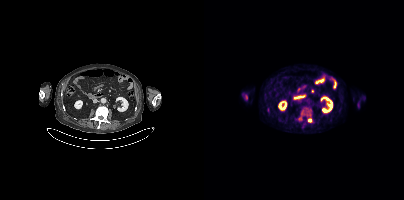
{"modality":"PSMA PET/CT","view":"axial","tracer":"18F","image_size":[404,200],"boxes_on":"pet_panel","coord_format":"x0,y0,x1,y1","lesion_bboxes":[[298,111,311,122]]}